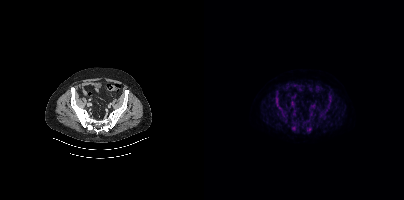
Coordinates are pixels of the whole 404×200 image, on the PET (right) panel. PSMA-avid tumor lesion bounding boxes:
| # | x0 | y0 | x1 | y1 |
|---|---|---|---|---|
| 1 | 291 | 120 | 297 | 130 |
| 2 | 281 | 110 | 287 | 116 |
| 3 | 328 | 96 | 332 | 105 |
| 4 | 307 | 126 | 311 | 131 |
| 5 | 275 | 98 | 278 | 103 |
| 6 | 323 | 108 | 327 | 112 |
| 7 | 310 | 118 | 313 | 122 |
| 8 | 276 | 105 | 279 | 109 |
Small PSMA-avid focus (2 to 4 PET voxels across) near (center x, center y): (285, 119).
Left: CT. Right: PSMA PET, same axial level, 18F-PSMA tracer. Slice position z = -1307 mm.